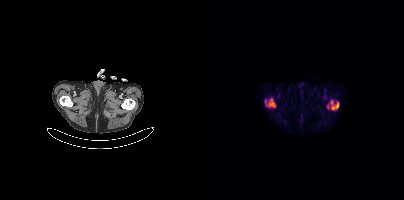
{"modality":"PSMA PET/CT","view":"axial","tracer":"[18F]PSMA-1007","image_size":[404,200],"boxes_on":"pet_panel","coord_format":"x0,y0,x1,y1","partial":true,"lesion_bboxes":[[331,100,338,109],[269,99,275,107]],"small_foci_centers":[[327,107]]}